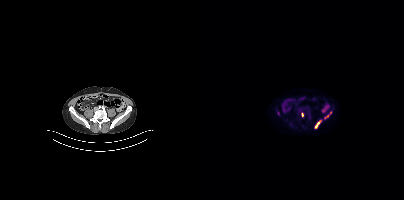
Coordinates are pixels of the whole 404×200 image, on the PET (right) panel. PSMA-avid tumor lesion bounding boxes (x1, y1, x2, y2): x1=315 y1=120 x2=321 y2=128 | x1=324 y1=115 x2=329 y2=118. Small PSMA-avid focus (2 to 4 PET voxels across) near (center x, center y): (302, 114).
modality: PSMA PET/CT | tracer: 18F | view: axial